Paired axial CT (left) and PSMA PET (right), [68Ga]Ga-PSMA-11 tracer. Acquired on Siemens Biograph 64-4R TruePoint. Slice 1 of 195.
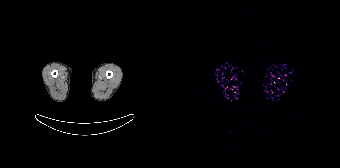
No tumor lesions annotated on this slice.